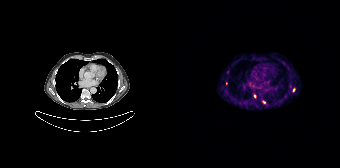
modality: PSMA PET/CT | tracer: [68Ga]Ga-PSMA-11 | view: axial
Coordinates are pixels of the whole 340×168 image, on the PET (right) panel. (showing 3 of 4 foci) Small PSMA-avid foci (2 to 4 PET voxels across) near (center x, center y): (293, 90), (254, 95), (263, 101).